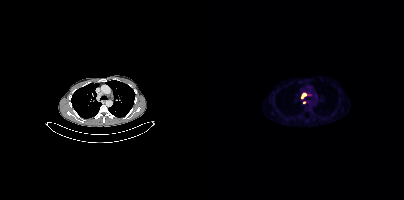
Two-panel axial: CT | PSMA PET, 18F-PSMA tracer. Slice 319 of 448. Coordinates are pixels of the whole 404×200 image, on the PET (right) panel. PSMA-avid tumor lesion bounding box (x1, y1, x2, y2): x1=301 y1=93 x2=306 y2=98. Small PSMA-avid focus (2 to 4 PET voxels across) near (center x, center y): (304, 102).